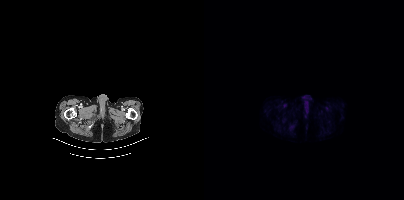
{"modality":"PSMA PET/CT","view":"axial","tracer":"68Ga","image_size":[404,200],"boxes_on":"pet_panel","coord_format":"x0,y0,x1,y1","psma_avid_lesions":false}